Technique: Paired axial CT (left) and PSMA PET (right), 18F tracer.
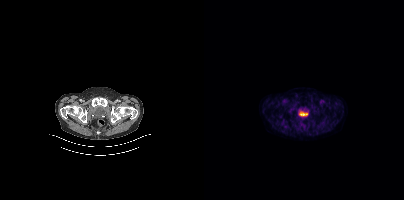
Findings: This slice has no annotated PSMA-avid lesion.